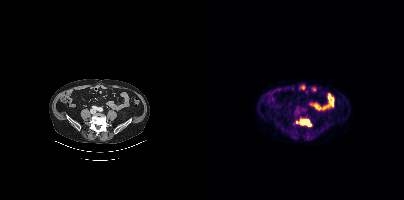
Coordinates are pixels of the whole 404×200 image, on the PET (right) panel. PSMA-avid tumor lesion bounding box (x0,y0,x1,y1): [296,119,311,126].